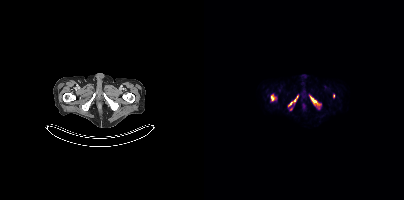
Coordinates are pixels of the whole 404×200 image, on the PET (right) panel. (showing 4 of 6 foci) PSMA-avid tumor lesion bounding boxes (x1, y1, x2, y2): x1=310 y1=96 x2=320 y2=105; x1=271 y1=95 x2=274 y2=100; x1=288 y1=102 x2=292 y2=106; x1=294 y1=96 x2=297 y2=101.